modality: PSMA PET/CT | tracer: 18F | view: axial | PET matrix: 200×200
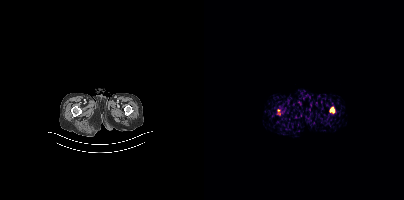
Coordinates are pixels of the whole 404×200 image, on the PET (right) panel. PSMA-avid tumor lesion bounding boxes (x0,y0,x1,y1): [330,107,335,113] [277,109,280,115].